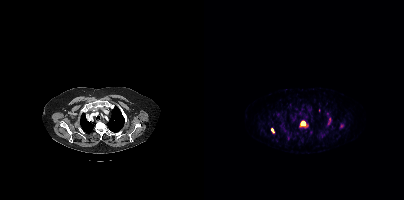
Findings: Coordinates are pixels of the whole 404×200 image, on the PET (right) panel. (showing 4 of 7 foci) PSMA-avid tumor lesion bounding boxes (x0,y0,x1,y1): [299,121,308,128]; [328,118,331,124]; [271,128,274,133]. Small PSMA-avid focus (2 to 4 PET voxels across) near (center x, center y): (341, 125).
Technique: Paired axial CT (left) and PSMA PET (right), [68Ga]Ga-PSMA-11 tracer. acquired on Siemens Biograph mCT Flow 20. PET matrix 200×200, 4.1 mm in-plane voxel size.